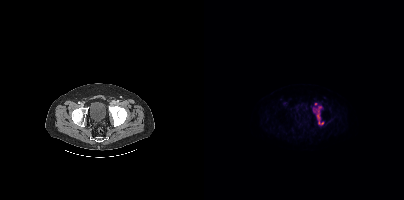
modality: PSMA PET/CT | tracer: 18F-PSMA | view: axial
Coordinates are pixels of the whole 404×200 image, on the PET (right) panel. (showing 2 of 3 foci) PSMA-avid tumor lesion bounding box (x0,y0,x1,y1): [316,106,323,124]. Small PSMA-avid focus (2 to 4 PET voxels across) near (center x, center y): (315, 103).